Technique: Left: CT. Right: PSMA PET, same axial level, 18F tracer. PET matrix 200×200, 4.1 mm in-plane voxel size.
Note: Facial anatomy redacted by setting a rectangular region of the head to black.
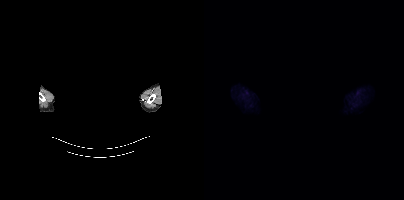
Findings: No PSMA-avid tumor lesions on this slice.